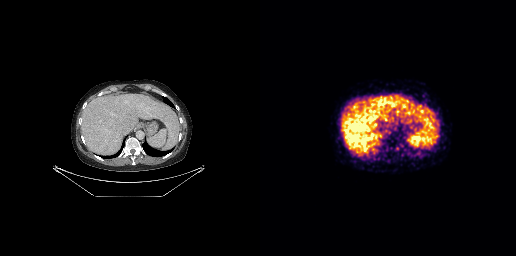
Technique: Paired axial CT (left) and PSMA PET (right), [68Ga]Ga-PSMA-11 tracer. slice position z = -529 mm. PET matrix 256×256, 2.7 mm in-plane voxel size.
Findings: Coordinates are pixels of the whole 516×256 image, on the PET (right) panel. Small PSMA-avid focus (2 to 4 PET voxels across) near (center x, center y): (397, 148).